Left: CT. Right: PSMA PET, same axial level, [18F]PSMA-1007 tracer. Slice position z = 130 mm.
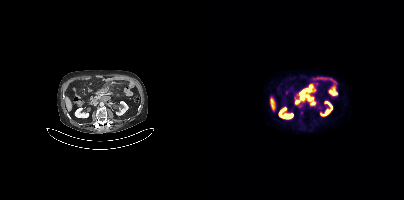
Coordinates are pixels of the whole 404×200 image, on the PET (right) panel. PSMA-avid tumor lesion bounding box (x0, y0)-(x1, y1): (301, 85)-(312, 98). Small PSMA-avid foci (2 to 4 PET voxels across) near (center x, center y): (312, 103) | (300, 106) | (301, 112).